Technique: Paired axial CT (left) and PSMA PET (right), 18F tracer. acquired on GE Discovery 690. slice 263 of 263. PET matrix 256×256, 2.7 mm in-plane voxel size.
Note: The head region is masked for de-identification.
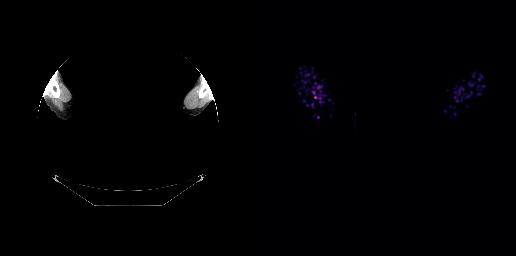
Findings: No PSMA-avid tumor lesions on this slice.